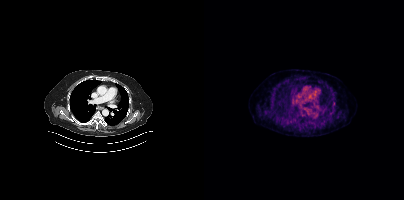
Findings: Only PSMA-avid lesion pieces thinner than 2 PET voxels on this slice (not listed).
Technique: Paired axial CT (left) and PSMA PET (right), 18F-PSMA tracer.